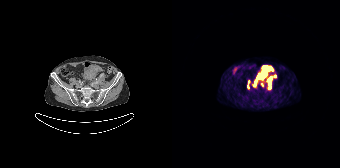
- Two-panel axial: CT | PSMA PET, 68Ga-PSMA tracer
- slice position z = -1458 mm
- PET matrix 168×168, 4.1 mm in-plane voxel size
Findings: Coordinates are pixels of the whole 340×168 image, on the PET (right) panel. PSMA-avid tumor lesion bounding boxes (x0,y0,x1,y1): [257,66,272,78], [268,78,271,84], [247,80,249,88], [253,81,255,86]. Small PSMA-avid foci (2 to 4 PET voxels across) near (center x, center y): (274, 76), (262, 84), (269, 87).